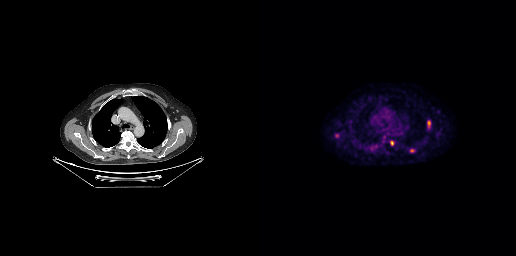
Technique: Left: CT. Right: PSMA PET, same axial level, 18F tracer. acquired on GE Discovery 690. slice position z = -181 mm.
Findings: Coordinates are pixels of the whole 516×256 image, on the PET (right) panel. PSMA-avid tumor lesion bounding boxes (x1, y1, x2, y2): x1=427 y1=120 x2=430 y2=127 / x1=390 y1=141 x2=393 y2=145. Small PSMA-avid foci (2 to 4 PET voxels across) near (center x, center y): (337, 135) / (412, 150).